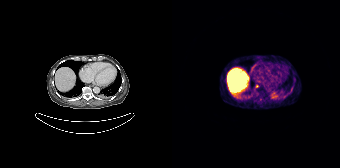
{"modality":"PSMA PET/CT","view":"axial","tracer":"[68Ga]Ga-PSMA-11","image_size":[340,168],"boxes_on":"pet_panel","coord_format":"x0,y0,x1,y1","lesion_bboxes":[],"small_foci_centers":[[257,86]]}